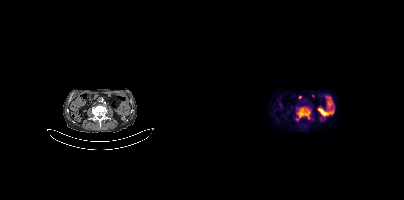
Coordinates are pixels of the whole 404×200 image, on the PET (right) panel. PSMA-avid tumor lesion bounding boxes:
| # | x0 | y0 | x1 | y1 |
|---|---|---|---|---|
| 1 | 296 | 107 | 310 | 120 |
Small PSMA-avid focus (2 to 4 PET voxels across) near (center x, center y): (296, 107).
Paired axial CT (left) and PSMA PET (right), 18F tracer. Slice 154 of 385. PET matrix 200×200, 4.1 mm in-plane voxel size.